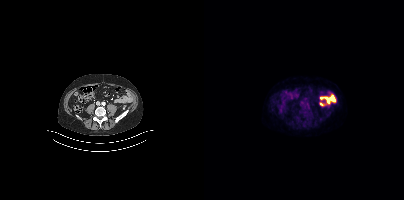
This slice has no annotated PSMA-avid lesion.